Paired axial CT (left) and PSMA PET (right), [18F]PSMA-1007 tracer. Acquired on Siemens Biograph mCT Flow 20. Slice 365 of 458. PET matrix 200×200, 4.1 mm in-plane voxel size.
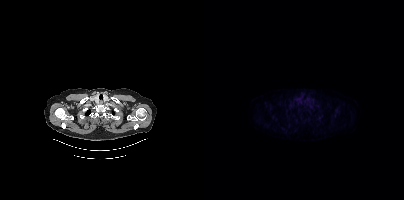
No tumor lesions annotated on this slice.